Two-panel axial: CT | PSMA PET, 68Ga tracer.
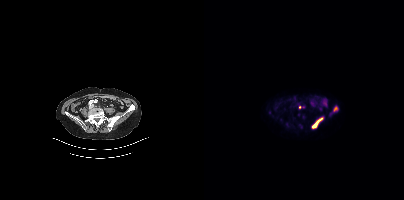
Coordinates are pixels of the whole 404×200 image, on the PET (right) panel. PSMA-avid tumor lesion bounding boxes (x1, y1, x2, y2): x1=312 y1=120 x2=319 y2=127; x1=333 y1=106 x2=337 y2=111. Small PSMA-avid foci (2 to 4 PET voxels across) near (center x, center y): (322, 118); (300, 106); (303, 106).